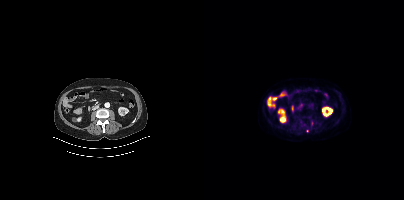
Findings: Coordinates are pixels of the whole 404×200 image, on the PET (right) panel. Small PSMA-avid focus (2 to 4 PET voxels across) near (center x, center y): (307, 130).
- Left: CT. Right: PSMA PET, same axial level, [18F]PSMA-1007 tracer
- acquired on Siemens Biograph mCT Flow 20
- PET matrix 200×200, 4.1 mm in-plane voxel size